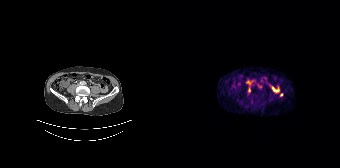
Coordinates are pixels of the whole 340×168 image, on the PET (right) panel. Small PSMA-avid foci (2 to 4 PET voxels across) near (center x, center y): (249, 90) | (281, 94).